Paired axial CT (left) and PSMA PET (right), 18F tracer. Acquired on Siemens Biograph mCT Flow 20. Slice 166 of 375. PET matrix 200×200, 4.1 mm in-plane voxel size.
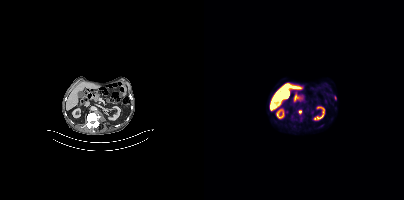
Coordinates are pixels of the whole 404×200 image, on the PET (right) panel. Small PSMA-avid foci (2 to 4 PET voxels across) near (center x, center y): (300, 111) | (335, 97).